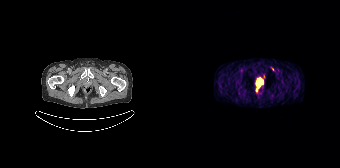
Technique: Left: CT. Right: PSMA PET, same axial level, 68Ga tracer. slice position z = -1404 mm.
Findings: Coordinates are pixels of the whole 340×168 image, on the PET (right) panel. PSMA-avid tumor lesion bounding box (x0,y0,x1,y1): [257,80,262,87].